Two-panel axial: CT | PSMA PET, 18F tracer.
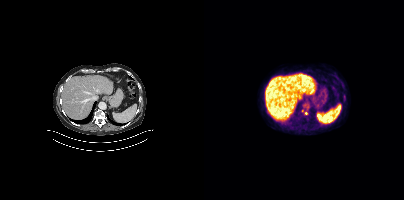
Coordinates are pixels of the whole 404×200 image, on the PET (right) panel. (showing 1 of 2 foci) Small PSMA-avid focus (2 to 4 PET voxels across) near (center x, center y): (306, 113).